Two-panel axial: CT | PSMA PET, [18F]PSMA-1007 tracer. PET matrix 200×200, 4.1 mm in-plane voxel size.
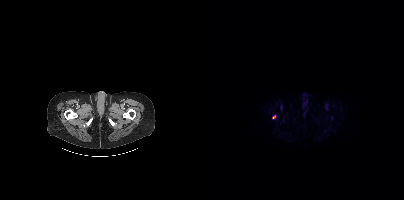
Coordinates are pixels of the whole 404×200 image, on the PET (right) panel. Small PSMA-avid focus (2 to 4 PET voxels across) near (center x, center y): (274, 117).